The face region was removed for patient privacy by blanking a rectangle over the head. Two-panel axial: CT | PSMA PET, 18F tracer. PET matrix 200×200, 4.1 mm in-plane voxel size.
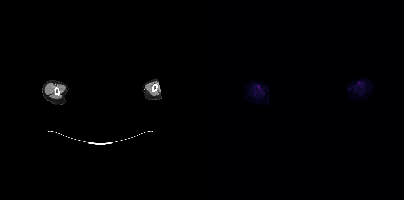
No tumor lesions annotated on this slice.